Facial anatomy redacted by setting a rectangular region of the head to black. Left: CT. Right: PSMA PET, same axial level, 18F tracer.
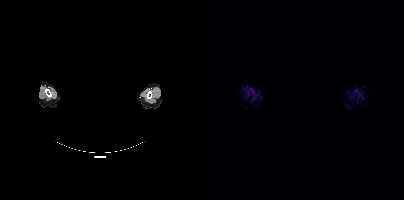
Negative for PSMA-avid disease on this slice.